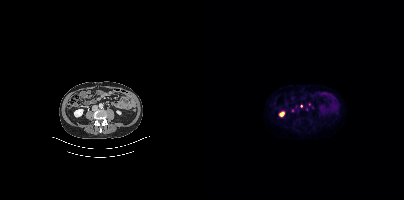
Findings: Coordinates are pixels of the whole 404×200 image, on the PET (right) panel. (showing 1 of 2 foci) Small PSMA-avid focus (2 to 4 PET voxels across) near (center x, center y): (301, 106).
Technique: Two-panel axial: CT | PSMA PET, 18F-PSMA tracer. slice position z = -1356 mm.